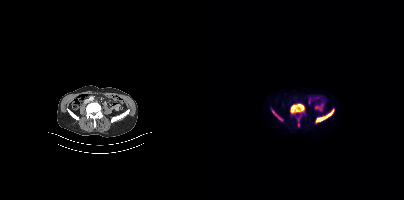
Coordinates are pixels of the whole 404×200 image, on the PET (right) panel. (showing 4 of 5 foci) PSMA-avid tumor lesion bounding boxes (x0,y0,x1,y1): [290,103,304,113]; [315,109,333,122]; [272,111,280,119]. Small PSMA-avid focus (2 to 4 PET voxels across) near (center x, center y): (298, 125).